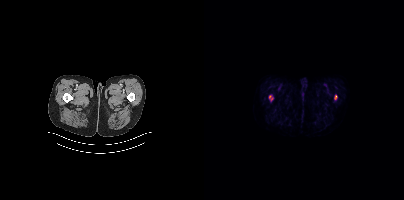
Technique: Left: CT. Right: PSMA PET, same axial level, 18F tracer. acquired on Siemens Biograph mCT Flow 20.
Findings: Coordinates are pixels of the whole 404×200 image, on the PET (right) panel. PSMA-avid tumor lesion bounding boxes (x0, y0)-(x1, y1): (269, 95)-(273, 100) | (334, 95)-(336, 99).